A rectangular block over the head has been blanked out for de-identification. Paired axial CT (left) and PSMA PET (right), 18F tracer. Acquired on Siemens Biograph mCT Flow 20.
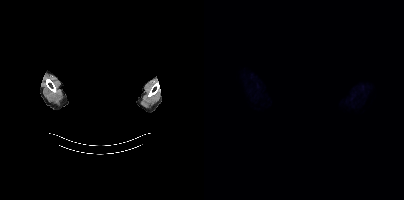
This slice has no annotated PSMA-avid lesion.